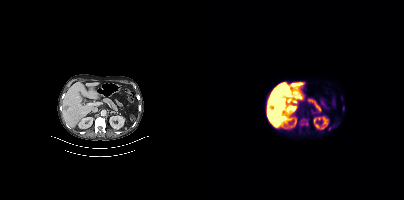
Technique: Left: CT. Right: PSMA PET, same axial level, 18F tracer. acquired on Siemens Biograph mCT Flow 20. slice 223 of 427.
Findings: Coordinates are pixels of the whole 404×200 image, on the PET (right) panel. PSMA-avid tumor lesion bounding boxes (x0, y0)-(x1, y1): (299, 118)-(308, 126) / (342, 105)-(344, 109) / (341, 96)-(343, 100).